- Left: CT. Right: PSMA PET, same axial level, [18F]PSMA-1007 tracer
- acquired on Siemens Biograph mCT Flow 20
- slice position z = -1082 mm
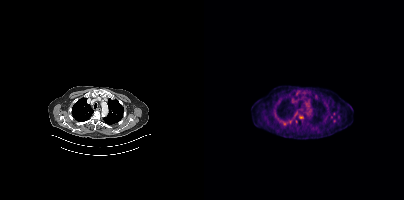
Findings: Coordinates are pixels of the whole 404×200 image, on the PET (right) panel. Small PSMA-avid foci (2 to 4 PET voxels across) near (center x, center y): (300, 117) / (284, 122) / (289, 122).